Left: CT. Right: PSMA PET, same axial level, 68Ga tracer. Slice 170 of 263. PET matrix 256×256, 2.7 mm in-plane voxel size.
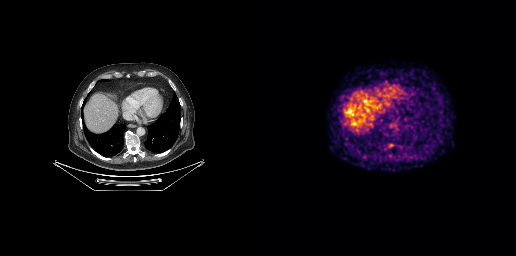
Coordinates are pixels of the whole 516×256 image, on the PET (right) panel. Small PSMA-avid focus (2 to 4 PET voxels across) near (center x, center y): (391, 145).